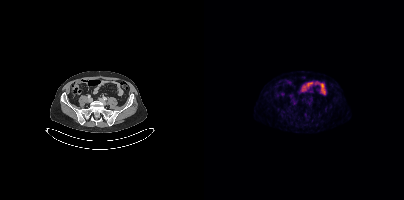
{"modality":"PSMA PET/CT","view":"axial","tracer":"68Ga","image_size":[404,200],"boxes_on":"pet_panel","coord_format":"x0,y0,x1,y1","psma_avid_lesions":false}